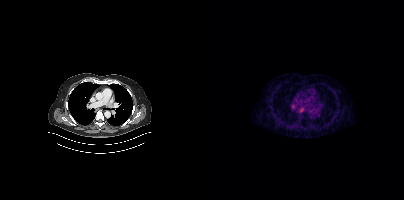
Coordinates are pixels of the whole 404×200 image, on the PET (right) panel. Small PSMA-avid focus (2 to 4 PET voxels across) near (center x, center y): (293, 106).